- Paired axial CT (left) and PSMA PET (right), 18F-PSMA tracer
- acquired on Siemens Biograph mCT Flow 20
- slice 370 of 427
- face de-identified by blanking a block of the head
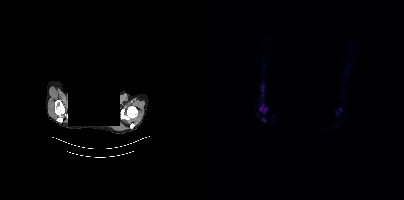
Findings: Coordinates are pixels of the whole 404×200 image, on the PET (right) panel. PSMA-avid tumor lesion bounding box (x0,y0,x1,y1): [259,104,267,113]. Small PSMA-avid focus (2 to 4 PET voxels across) near (center x, center y): (263, 119).